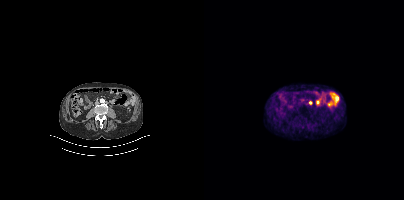
Left: CT. Right: PSMA PET, same axial level, 68Ga tracer. Slice position z = -862 mm. Negative for PSMA-avid disease on this slice.